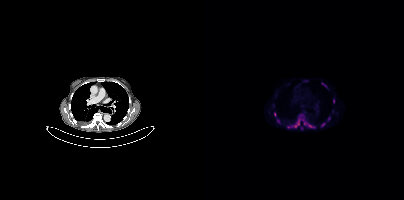
Technique: Two-panel axial: CT | PSMA PET, 18F tracer. acquired on Siemens Biograph mCT Flow 20. PET matrix 200×200, 4.1 mm in-plane voxel size.
Findings: Coordinates are pixels of the whole 404×200 image, on the PET (right) panel. (showing 8 of 12 foci) PSMA-avid tumor lesion bounding boxes (x1, y1, x2, y2): x1=294 y1=119 x2=299 y2=127 / x1=308 y1=124 x2=315 y2=128 / x1=322 y1=83 x2=326 y2=86. Small PSMA-avid foci (2 to 4 PET voxels across) near (center x, center y): (322, 124) / (305, 123) / (333, 101) / (274, 114) / (328, 118).